Two-panel axial: CT | PSMA PET, 18F-PSMA tracer. Acquired on Siemens Biograph mCT Flow 20.
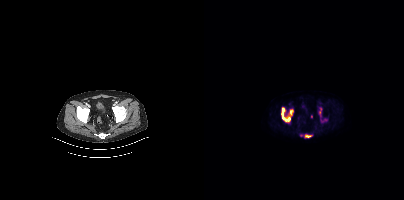
Coordinates are pixels of the whole 404×200 image, on the PET (right) panel. PSMA-avid tumor lesion bounding boxes:
| # | x0 | y0 | x1 | y1 |
|---|---|---|---|---|
| 1 | 281 | 108 | 292 | 121 |
| 2 | 305 | 135 | 310 | 137 |
| 3 | 319 | 108 | 321 | 113 |